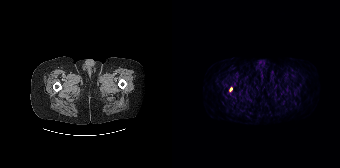
Coordinates are pixels of the whole 340×168 image, on the PET (right) panel. Small PSMA-avid focus (2 to 4 PET voxels across) near (center x, center y): (230, 89).
modality: PSMA PET/CT | tracer: [68Ga]Ga-PSMA-11 | view: axial | PET matrix: 168×168